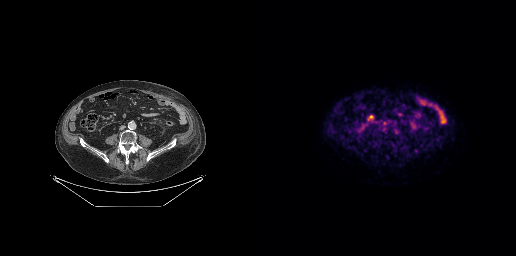
- Left: CT. Right: PSMA PET, same axial level, 18F-PSMA tracer
- PET matrix 256×256, 2.7 mm in-plane voxel size
Findings: Coordinates are pixels of the whole 516×256 image, on the PET (right) panel. (showing 1 of 3 foci) PSMA-avid tumor lesion bounding box (x0,y0,x1,y1): [383,121,387,125].